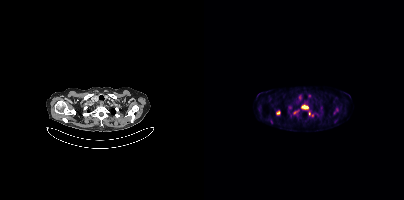
- Paired axial CT (left) and PSMA PET (right), 18F-PSMA tracer
- PET matrix 200×200, 4.1 mm in-plane voxel size
Findings: Coordinates are pixels of the whole 404×200 image, on the PET (right) panel. PSMA-avid tumor lesion bounding boxes (x0,y0,x1,y1): [302,105,308,109] [276,111,280,114]. Small PSMA-avid foci (2 to 4 PET voxels across) near (center x, center y): (290, 107) (309, 113).